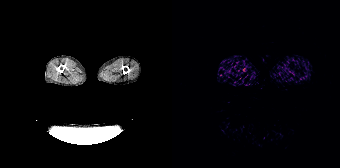
This slice has no annotated PSMA-avid lesion. Two-panel axial: CT | PSMA PET, 68Ga tracer. Acquired on Siemens Biograph 64-4R TruePoint.